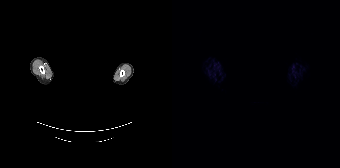
Negative for PSMA-avid disease on this slice. Privacy masking over the head, with the pixels inside a rectangle set to black. Two-panel axial: CT | PSMA PET, [68Ga]Ga-PSMA-11 tracer.